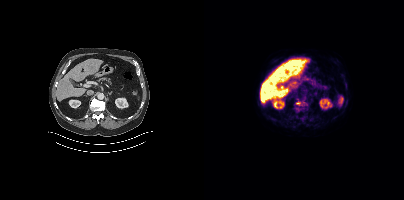
Findings: Coordinates are pixels of the whole 404×200 image, on the PET (right) panel. PSMA-avid tumor lesion bounding box (x1, y1, x2, y2): x1=296 y1=102 x2=300 y2=105.
Technique: Left: CT. Right: PSMA PET, same axial level, [18F]PSMA-1007 tracer. acquired on Siemens Biograph mCT Flow 20. slice position z = -542 mm.